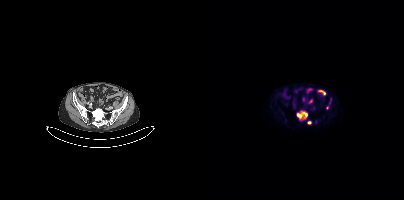
Coordinates are pixels of the whole 404×200 image, on the PET (right) panel. PSMA-avid tumor lesion bounding box (x1, y1, x2, y2): x1=297 y1=111 x2=307 y2=121. Small PSMA-avid foci (2 to 4 PET voxels across) near (center x, center y): (309, 122) | (327, 107).